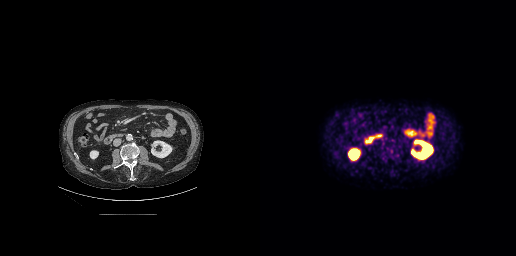
Technique: Paired axial CT (left) and PSMA PET (right), [18F]PSMA-1007 tracer. PET matrix 256×256, 2.7 mm in-plane voxel size.
Findings: No tumor lesions annotated on this slice.